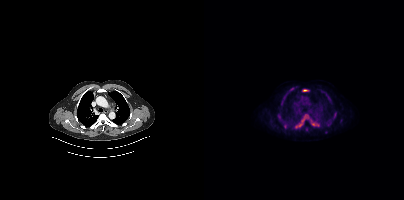
{"modality":"PSMA PET/CT","view":"axial","tracer":"18F-PSMA","image_size":[404,200],"boxes_on":"pet_panel","coord_format":"x0,y0,x1,y1","partial":true,"lesion_bboxes":[[297,119,304,127],[310,120,317,126],[284,124,287,128]],"small_foci_centers":[[291,89],[335,113],[329,99],[333,118],[319,125],[278,115]]}